Left: CT. Right: PSMA PET, same axial level, [18F]PSMA-1007 tracer. Acquired on Siemens Biograph mCT Flow 20.
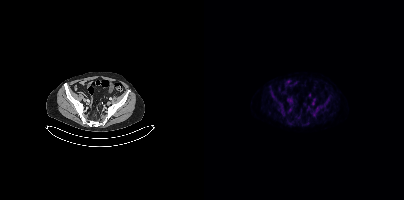
No PSMA-avid tumor lesions on this slice.